Technique: Two-panel axial: CT | PSMA PET, [68Ga]Ga-PSMA-11 tracer.
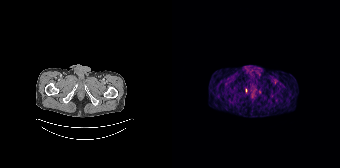
Findings: Only PSMA-avid lesion pieces thinner than 2 PET voxels on this slice (not listed).